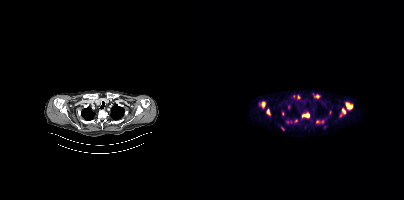
Paired axial CT (left) and PSMA PET (right), 18F-PSMA tracer. Acquired on Siemens Biograph mCT Flow 20.
Coordinates are pixels of the whole 404×200 image, on the PET (right) panel. PSMA-avid tumor lesion bounding boxes:
| # | x0 | y0 | x1 | y1 |
|---|---|---|---|---|
| 1 | 345 | 102 | 352 | 110 |
| 2 | 340 | 108 | 346 | 117 |
| 3 | 302 | 113 | 309 | 117 |
| 4 | 316 | 120 | 323 | 123 |
| 5 | 262 | 102 | 265 | 107 |
| 6 | 267 | 109 | 270 | 115 |
| 7 | 294 | 119 | 297 | 123 |
Small PSMA-avid foci (2 to 4 PET voxels across) near (center x, center y): (316, 95); (289, 106); (298, 96); (290, 121); (282, 128); (293, 96); (330, 112); (282, 113).